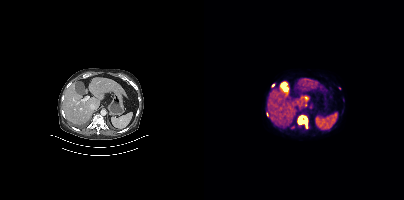
Technique: Two-panel axial: CT | PSMA PET, 18F-PSMA tracer. slice 250 of 444. PET matrix 200×200, 4.1 mm in-plane voxel size.
Findings: Coordinates are pixels of the whole 404×200 image, on the PET (right) panel. (showing 3 of 4 foci) PSMA-avid tumor lesion bounding box (x0, y0)-(x1, y1): (297, 115)-(307, 128). Small PSMA-avid foci (2 to 4 PET voxels across) near (center x, center y): (273, 85); (267, 114).